- Paired axial CT (left) and PSMA PET (right), 68Ga tracer
- PET matrix 168×168, 4.1 mm in-plane voxel size
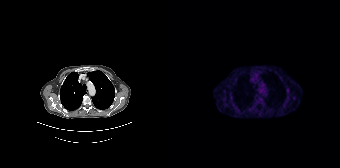
Findings: Coordinates are pixels of the whole 340×168 image, on the PET (right) panel. Small PSMA-avid foci (2 to 4 PET voxels across) near (center x, center y): (231, 97) | (287, 89).